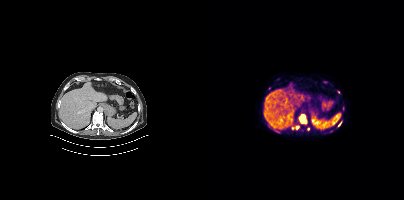
- Left: CT. Right: PSMA PET, same axial level, 18F-PSMA tracer
- acquired on Siemens Biograph mCT Flow 20
Findings: Coordinates are pixels of the whole 404×200 image, on the PET (right) panel. PSMA-avid tumor lesion bounding boxes (x0,y0,x1,y1): [299,116,306,123], [338,122,341,126]. Small PSMA-avid foci (2 to 4 PET voxels across) near (center x, center y): (297, 127), (308, 128).